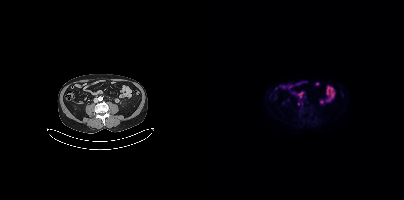
Coordinates are pixels of the whole 404×200 image, on the PET (right) panel. (showing 3 of 4 foci) Small PSMA-avid foci (2 to 4 PET voxels across) near (center x, center y): (298, 104) / (304, 96) / (300, 96).